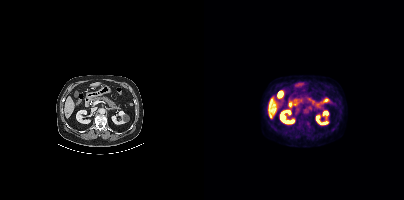
modality: PSMA PET/CT | tracer: 18F | view: axial | PET matrix: 200×200
Negative for PSMA-avid disease on this slice.